- Two-panel axial: CT | PSMA PET, [18F]PSMA-1007 tracer
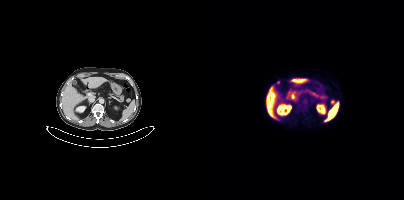
Findings: Coordinates are pixels of the whole 404×200 image, on the PET (right) panel. Small PSMA-avid focus (2 to 4 PET voxels across) near (center x, center y): (332, 101).